- Two-panel axial: CT | PSMA PET, 68Ga-PSMA tracer
- de-identified by setting a box covering the face to black before release
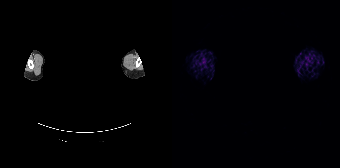
Findings: This slice has no annotated PSMA-avid lesion.